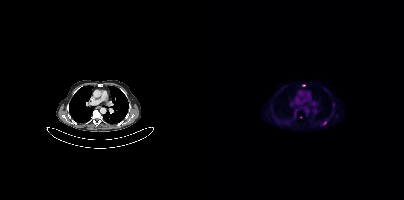
Coordinates are pixels of the whole 404×200 image, on the PET (right) panel. PSMA-avid tumor lesion bounding box (x1, y1, x2, y2): x1=322 y1=121 x2=326 y2=125. Small PSMA-avid focus (2 to 4 PET voxels across) near (center x, center y): (303, 85).